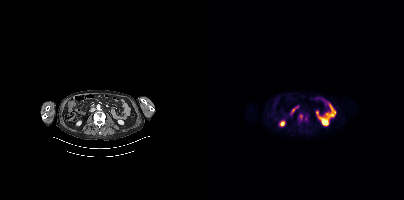
{"image_size":[404,200],"boxes_on":"pet_panel","coord_format":"x0,y0,x1,y1","lesion_bboxes":[[299,113,303,121],[304,115,307,121]],"modality":"PSMA PET/CT","view":"axial","tracer":"18F"}